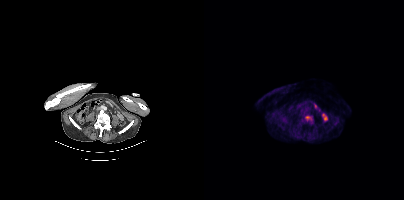
modality: PSMA PET/CT | tracer: [18F]PSMA-1007 | view: axial | PET matrix: 200×200
Coordinates are pixels of the whole 404×200 image, on the PET (right) panel. PSMA-avid tumor lesion bounding box (x0, y0)-(x1, y1): (305, 116)-(312, 120).